modality: PSMA PET/CT | tracer: 18F | view: axial
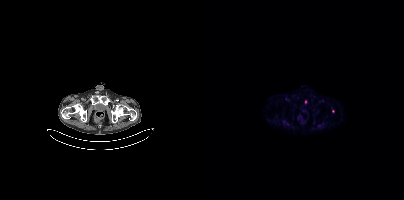
Coordinates are pixels of the whole 404×200 image, on the PET (right) panel. Small PSMA-avid foci (2 to 4 PET voxels across) near (center x, center y): (333, 111) | (305, 101).